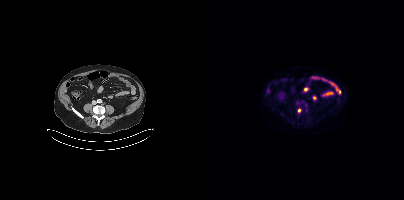
Coordinates are pixels of the whole 404×200 image, on the PET (right) panel. Small PSMA-avid focus (2 to 4 PET voxels across) near (center x, center y): (299, 110). Two-panel axial: CT | PSMA PET, [18F]PSMA-1007 tracer. Slice position z = -1298 mm. PET matrix 200×200, 4.1 mm in-plane voxel size.